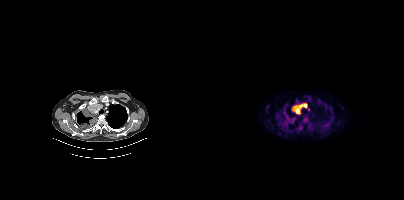
Coordinates are pixels of the whole 404×200 image, on the PET (right) panel. PSMA-avid tumor lesion bounding boxes (x1, y1, x2, y2): x1=291 y1=103 x2=309 y2=114 | x1=283 y1=109 x2=293 y2=123 | x1=303 y1=117 x2=307 y2=121.